- Paired axial CT (left) and PSMA PET (right), [68Ga]Ga-PSMA-11 tracer
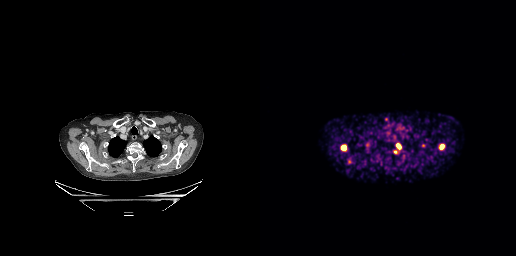
Findings: Coordinates are pixels of the whole 516×256 image, on the PET (right) panel. PSMA-avid tumor lesion bounding boxes (x0,y0,x1,y1): [396,143,401,149] [439,144,444,149] [341,145,346,150]. Small PSMA-avid foci (2 to 4 PET voxels across) near (center x, center y): (395, 151) (349, 160) (386, 119) (423, 145) (366, 145).